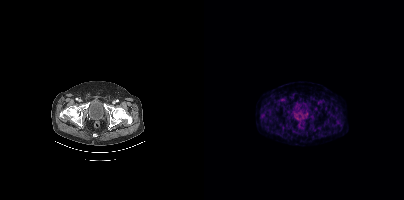
Negative for PSMA-avid disease on this slice. Left: CT. Right: PSMA PET, same axial level, 18F-PSMA tracer. Slice 86 of 448. PET matrix 200×200, 4.1 mm in-plane voxel size.